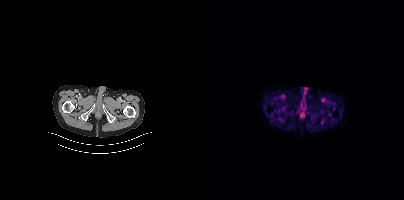
Negative for PSMA-avid disease on this slice.